Technique: Two-panel axial: CT | PSMA PET, 18F-PSMA tracer. PET matrix 200×200, 4.1 mm in-plane voxel size.
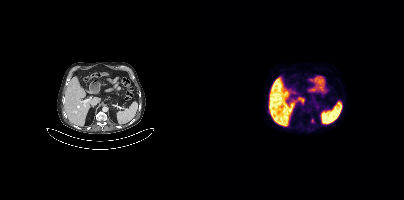
Findings: Coordinates are pixels of the whole 404×200 image, on the PET (right) panel. (showing 1 of 2 foci) Small PSMA-avid focus (2 to 4 PET voxels across) near (center x, center y): (312, 120).